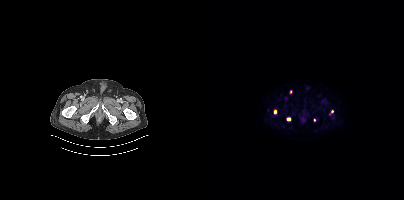
Coordinates are pixels of the whole 404×200 image, on the PET (right) panel. PSMA-avid tumor lesion bounding boxes (x0,y0,x1,y1): [274,110,276,114]; [329,110,333,114]. Small PSMA-avid foci (2 to 4 PET voxels across) near (center x, center y): (288, 118); (291, 91); (314, 120).